Paired axial CT (left) and PSMA PET (right), 18F-PSMA tracer. Acquired on Siemens Biograph mCT Flow 20. PET matrix 200×200, 4.1 mm in-plane voxel size.
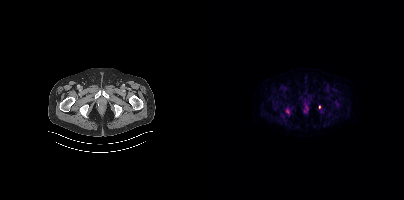
Coordinates are pixels of the whole 404×200 image, on the PET (right) panel. Small PSMA-avid focus (2 to 4 PET voxels across) near (center x, center y): (319, 107).